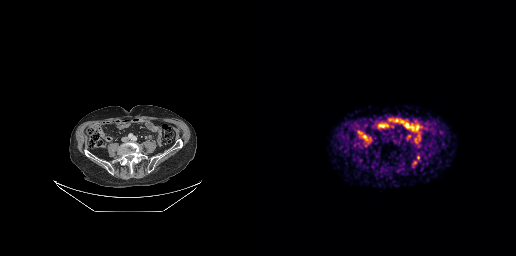
{"modality":"PSMA PET/CT","view":"axial","tracer":"[68Ga]Ga-PSMA-11","image_size":[516,256],"boxes_on":"pet_panel","coord_format":"x0,y0,x1,y1","lesion_bboxes":[],"small_foci_centers":[[414,162],[418,157]]}